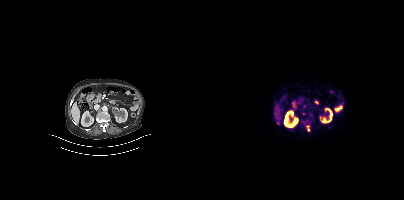
modality: PSMA PET/CT | tracer: [68Ga]Ga-PSMA-11 | view: axial | PET matrix: 200×200
Coordinates are pixels of the whole 404×200 image, on the PET (right) panel. PSMA-avid tumor lesion bounding boxes (x0,y0,x1,y1): [306,125,309,130], [303,104,306,108]. Small PSMA-avid foci (2 to 4 PET voxels across) near (center x, center y): (278, 122), (275, 118), (303, 121).